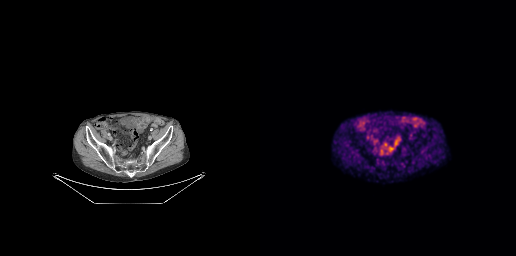
{"image_size":[516,256],"boxes_on":"pet_panel","coord_format":"x0,y0,x1,y1","psma_avid_lesions":false,"modality":"PSMA PET/CT","view":"axial","tracer":"18F"}